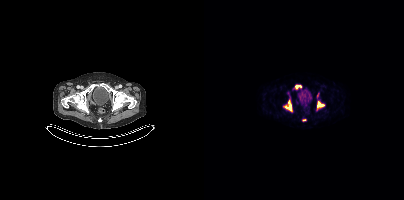
{"modality":"PSMA PET/CT","view":"axial","tracer":"18F","image_size":[404,200],"boxes_on":"pet_panel","coord_format":"x0,y0,x1,y1","lesion_bboxes":[[284,100,292,111],[317,101,324,108],[295,85,301,88]],"small_foci_centers":[[318,94],[304,119]]}